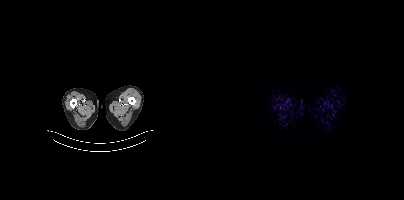
No tumor lesions annotated on this slice. Paired axial CT (left) and PSMA PET (right), 18F tracer. Slice 2 of 356.